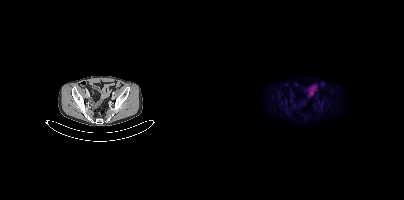
Coordinates are pixels of the whole 404×200 image, on the PET (right) panel. (showing 1 of 2 foci) Small PSMA-avid focus (2 to 4 PET voxels across) near (center x, center y): (291, 100).